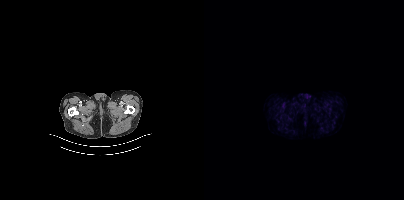
Findings: No PSMA-avid tumor lesions on this slice.
- Paired axial CT (left) and PSMA PET (right), 18F-PSMA tracer
- acquired on Siemens Biograph mCT Flow 20